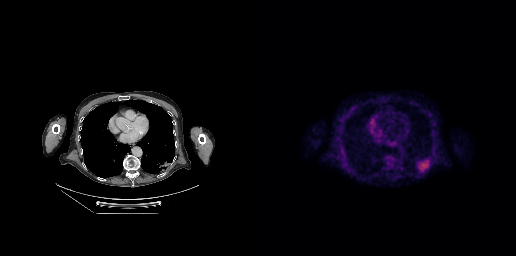
Paired axial CT (left) and PSMA PET (right), 18F-PSMA tracer. Acquired on GE Discovery 690. Slice position z = -329 mm.
Coordinates are pixels of the whole 516×256 image, on the PET (right) panel. PSMA-avid tumor lesion bounding boxes:
| # | x0 | y0 | x1 | y1 |
|---|---|---|---|---|
| 1 | 419 | 160 | 428 | 171 |